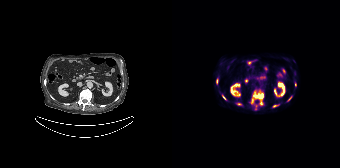
Findings: Coordinates are pixels of the whole 340×168 image, on the PET (right) panel. (showing 7 of 9 foci) PSMA-avid tumor lesion bounding boxes (x1, y1, x2, y2): x1=251 y1=90 x2=263 y2=105; x1=222 y1=95 x2=226 y2=100; x1=273 y1=105 x2=277 y2=107; x1=288 y1=96 x2=291 y2=100; x1=216 y1=79 x2=217 y2=83. Small PSMA-avid foci (2 to 4 PET voxels across) near (center x, center y): (239, 104); (295, 84).
Technique: Two-panel axial: CT | PSMA PET, 18F-PSMA tracer.